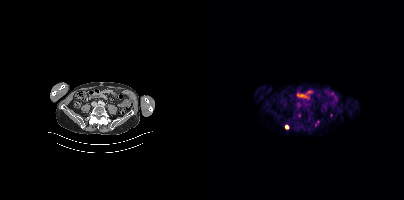
- Two-panel axial: CT | PSMA PET, 18F tracer
- PET matrix 200×200, 4.1 mm in-plane voxel size
Findings: Coordinates are pixels of the whole 404×200 image, on the PET (right) panel. PSMA-avid tumor lesion bounding box (x0,y0,x1,y1): [285,124,289,129].